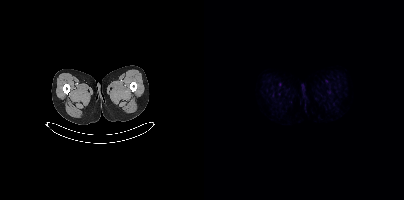
{"image_size":[404,200],"boxes_on":"pet_panel","coord_format":"x0,y0,x1,y1","psma_avid_lesions":false,"modality":"PSMA PET/CT","view":"axial","tracer":"18F-PSMA"}